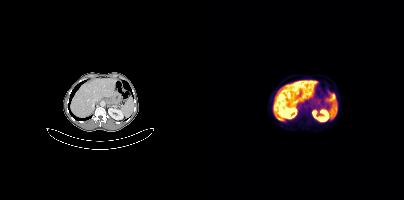
Left: CT. Right: PSMA PET, same axial level, [18F]PSMA-1007 tracer. Negative for PSMA-avid disease on this slice.